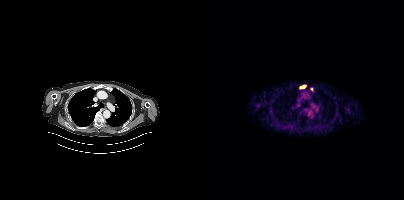
modality: PSMA PET/CT | tracer: [18F]PSMA-1007 | view: axial
Coordinates are pixels of the whole 404×200 image, on the PET (right) panel. PSMA-avid tumor lesion bounding box (x0, y0)-(x1, y1): (299, 85)-(306, 88). Small PSMA-avid focus (2 to 4 PET voxels across) near (center x, center y): (311, 89).